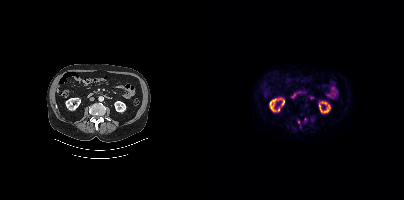
modality: PSMA PET/CT | tracer: [18F]PSMA-1007 | view: axial
Coordinates are pixels of the whole 404×200 image, on the PET (right) panel. (showing 1 of 2 foci) Small PSMA-avid focus (2 to 4 PET voxels across) near (center x, center y): (298, 121).